Technique: Two-panel axial: CT | PSMA PET, 18F-PSMA tracer.
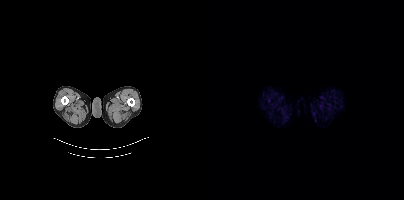
Findings: This slice has no annotated PSMA-avid lesion.